Two-panel axial: CT | PSMA PET, 18F-PSMA tracer. Acquired on Siemens Biograph mCT Flow 20.
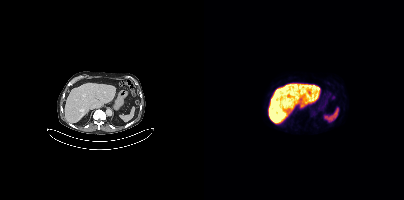
This slice has no annotated PSMA-avid lesion.